modality: PSMA PET/CT | tracer: 18F | view: axial | PET matrix: 200×200
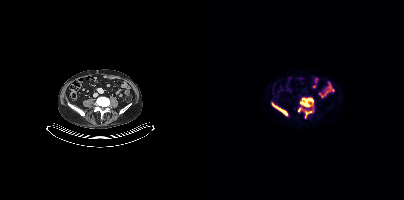
Coordinates are pixels of the whole 404×200 image, on the PET (right) panel. PSMA-avid tumor lesion bounding boxes (x1, y1, x2, y2): x1=300 y1=98 x2=313 y2=106; x1=272 y1=103 x2=287 y2=115; x1=305 y1=110 x2=312 y2=117. Small PSMA-avid focus (2 to 4 PET voxels across) near (center x, center y): (299, 109).